modality: PSMA PET/CT | tracer: 18F-PSMA | view: axial | de-identification: rectangular block over head set to black
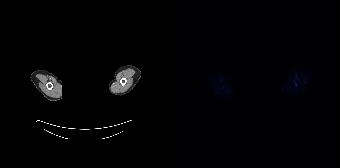
No PSMA-avid tumor lesions on this slice.